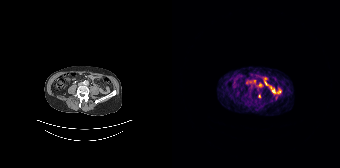
Only PSMA-avid lesion pieces thinner than 2 PET voxels on this slice (not listed).